Two-panel axial: CT | PSMA PET, 18F-PSMA tracer. PET matrix 256×256, 2.7 mm in-plane voxel size.
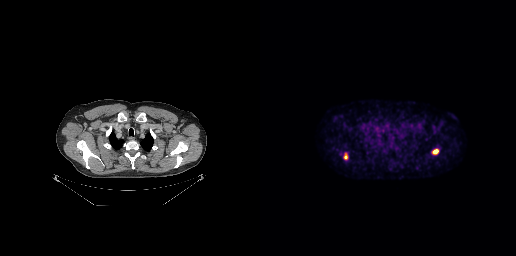
Coordinates are pixels of the whole 516×256 image, on the PET (right) panel. PSMA-avid tumor lesion bounding boxes (x0,y0,x1,y1): [432,149,438,154], [344,153,347,159].